Two-panel axial: CT | PSMA PET, 68Ga tracer. PET matrix 168×168, 4.1 mm in-plane voxel size.
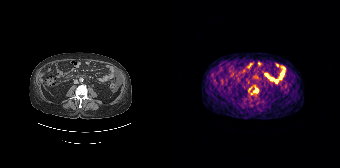
Coordinates are pixels of the whole 340×168 image, on the PET (right) panel. PSMA-avid tumor lesion bounding boxes:
| # | x0 | y0 | x1 | y1 |
|---|---|---|---|---|
| 1 | 253 | 87 | 258 | 92 |